Left: CT. Right: PSMA PET, same axial level, 18F tracer. Slice position z = -366 mm. PET matrix 200×200, 4.1 mm in-plane voxel size.
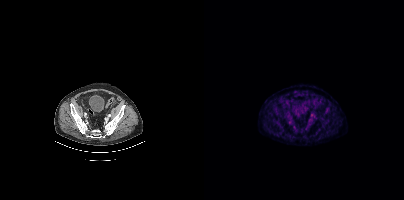
No PSMA-avid tumor lesions on this slice.